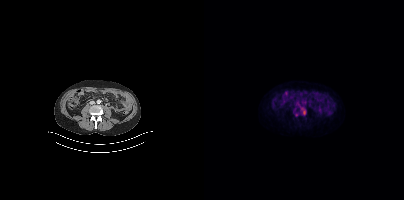
Coordinates are pixels of the whole 404×200 image, on the PET (right) panel. Small PSMA-avid focus (2 to 4 PET voxels across) near (center x, center y): (304, 112).